Technique: Two-panel axial: CT | PSMA PET, 18F-PSMA tracer. acquired on Siemens Biograph mCT Flow 20. slice 238 of 377.
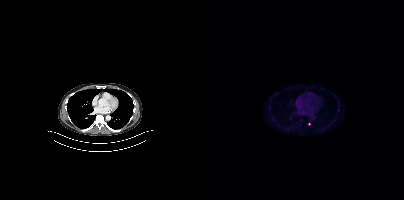
Findings: Coordinates are pixels of the whole 404×200 image, on the PET (right) panel. Small PSMA-avid focus (2 to 4 PET voxels across) near (center x, center y): (309, 123).